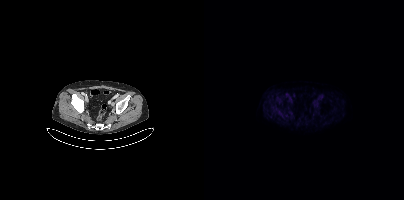
modality: PSMA PET/CT | tracer: 18F | view: axial
No PSMA-avid tumor lesions on this slice.